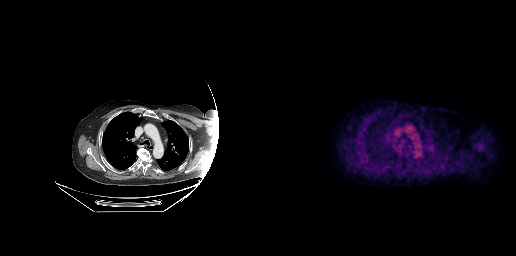
{"image_size":[516,256],"boxes_on":"pet_panel","coord_format":"x0,y0,x1,y1","psma_avid_lesions":false,"modality":"PSMA PET/CT","view":"axial","tracer":"[18F]PSMA-1007"}